Technique: Two-panel axial: CT | PSMA PET, 18F-PSMA tracer. slice position z = -1339 mm. PET matrix 200×200, 4.1 mm in-plane voxel size.
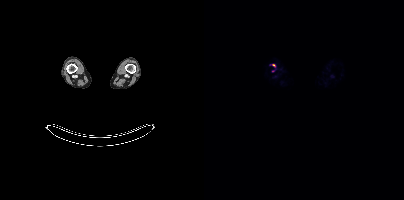
Findings: Coordinates are pixels of the whole 404×200 image, on the PET (right) panel. Small PSMA-avid focus (2 to 4 PET voxels across) near (center x, center y): (273, 65).